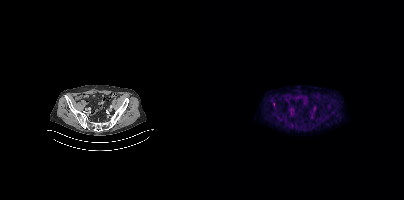
Paired axial CT (left) and PSMA PET (right), 18F-PSMA tracer. Slice 105 of 407.
Coordinates are pixels of the whole 404×200 image, on the PET (right) panel. PSMA-avid tumor lesion bounding boxes:
| # | x0 | y0 | x1 | y1 |
|---|---|---|---|---|
| 1 | 273 | 102 | 275 | 106 |